Technique: Paired axial CT (left) and PSMA PET (right), 18F tracer. acquired on GE Discovery 690.
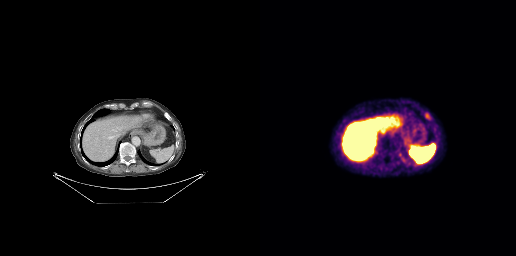
Findings: Coordinates are pixels of the whole 516×256 image, on the PET (right) panel. PSMA-avid tumor lesion bounding box (x1, y1, x2, y2): x1=425 y1=113 x2=430 y2=119.